redaction: face masked with black rectangle | modality: PSMA PET/CT | tracer: 18F | view: axial
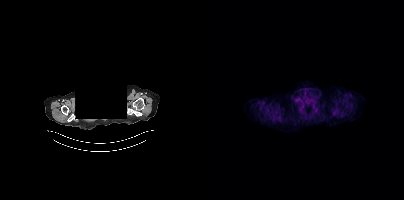
No tumor lesions annotated on this slice.